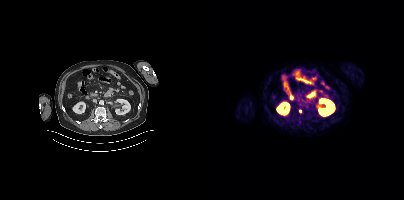
Only PSMA-avid lesion pieces thinner than 2 PET voxels on this slice (not listed).